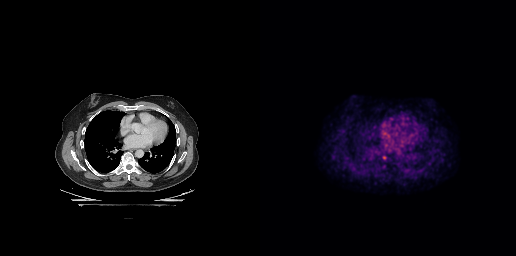
Technique: Paired axial CT (left) and PSMA PET (right), [18F]PSMA-1007 tracer. acquired on GE Discovery 690. PET matrix 256×256, 2.7 mm in-plane voxel size.
Findings: Only PSMA-avid lesion pieces thinner than 2 PET voxels on this slice (not listed).